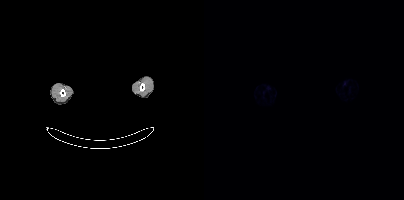
{"modality":"PSMA PET/CT","view":"axial","tracer":"[68Ga]Ga-PSMA-11","image_size":[404,200],"boxes_on":"pet_panel","coord_format":"x0,y0,x1,y1","psma_avid_lesions":false,"deidentification":"face masked with black rectangle"}